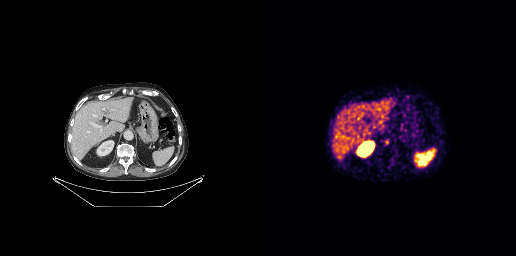
{"modality":"PSMA PET/CT","view":"axial","tracer":"68Ga","image_size":[516,256],"boxes_on":"pet_panel","coord_format":"x0,y0,x1,y1","lesion_bboxes":[[385,140,388,144]]}